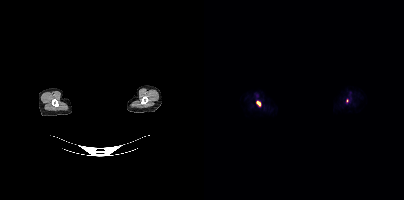
Coordinates are pixels of the whole 404×200 image, on the PET (right) panel. PSMA-avid tumor lesion bounding boxes (partial; 1 more focus not listed):
| # | x0 | y0 | x1 | y1 |
|---|---|---|---|---|
| 1 | 256 | 101 | 260 | 106 |
Privacy masking over the head, with the pixels inside a rectangle set to black. Two-panel axial: CT | PSMA PET, [18F]PSMA-1007 tracer. Acquired on Siemens Biograph mCT Flow 20. PET matrix 200×200, 4.1 mm in-plane voxel size.